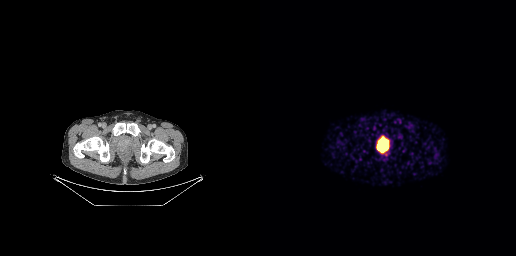
Findings: Coordinates are pixels of the whole 516×256 image, on the PET (right) panel. PSMA-avid tumor lesion bounding box (x1, y1, x2, y2): x1=377 y1=138 x2=388 y2=151.
Technique: Left: CT. Right: PSMA PET, same axial level, 68Ga tracer. acquired on GE Discovery 690.